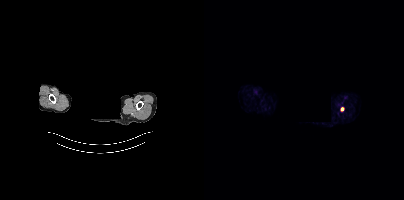
Two-panel axial: CT | PSMA PET, [68Ga]Ga-PSMA-11 tracer. Slice 332 of 373. PET matrix 200×200, 4.1 mm in-plane voxel size. Any black rectangle over the head is a privacy mask, not anatomy. Coordinates are pixels of the whole 404×200 image, on the PET (right) panel. Small PSMA-avid focus (2 to 4 PET voxels across) near (center x, center y): (342, 108).